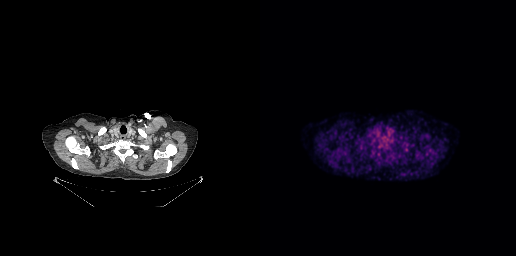
No PSMA-avid tumor lesions on this slice. Two-panel axial: CT | PSMA PET, 18F tracer. Acquired on GE Discovery 690. PET matrix 256×256, 2.7 mm in-plane voxel size.